Paired axial CT (left) and PSMA PET (right), 18F-PSMA tracer. Acquired on Siemens Biograph mCT Flow 20. PET matrix 200×200, 4.1 mm in-plane voxel size.
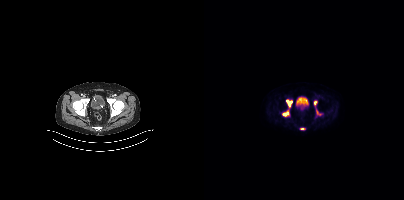
Coordinates are pixels of the whole 404×200 image, on the PET (right) panel. PSMA-avid tumor lesion bounding boxes:
| # | x0 | y0 | x1 | y1 |
|---|---|---|---|---|
| 1 | 286 | 99 | 292 | 107 |
| 2 | 282 | 110 | 289 | 116 |
| 3 | 316 | 109 | 321 | 115 |
| 4 | 313 | 100 | 317 | 107 |
| 5 | 300 | 128 | 305 | 129 |